- Paired axial CT (left) and PSMA PET (right), 18F-PSMA tracer
- PET matrix 200×200, 4.1 mm in-plane voxel size
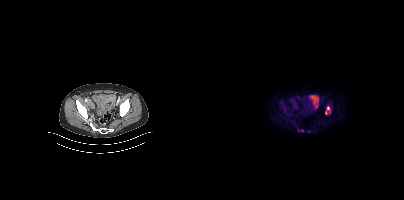
Findings: Coordinates are pixels of the whole 404×200 image, on the PET (right) panel. (showing 2 of 5 foci) PSMA-avid tumor lesion bounding box (x0,y0,x1,y1): [325,106,330,114]. Small PSMA-avid focus (2 to 4 PET voxels across) near (center x, center y): (302, 130).